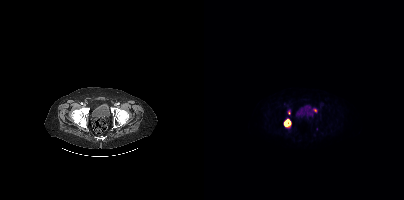
{"modality":"PSMA PET/CT","view":"axial","tracer":"[18F]PSMA-1007","image_size":[404,200],"boxes_on":"pet_panel","coord_format":"x0,y0,x1,y1","partial":true,"lesion_bboxes":[[284,119,290,126]],"small_foci_centers":[[315,110]]}